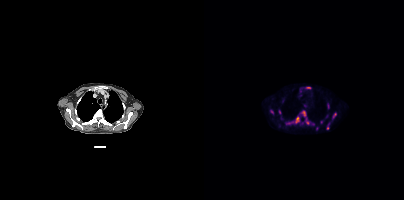
Findings: Coordinates are pixels of the whole 404×200 image, on the PET (right) panel. (showing 8 of 12 foci) PSMA-avid tumor lesion bounding boxes (x0,y0,x1,y1): [286,116,299,124]; [300,111,309,124]; [332,112,336,119]; [327,103,329,108]; [306,87,310,88]. Small PSMA-avid foci (2 to 4 PET voxels across) near (center x, center y): (272, 111); (279, 111); (327, 128).
- Paired axial CT (left) and PSMA PET (right), 18F tracer